Technique: Paired axial CT (left) and PSMA PET (right), 18F-PSMA tracer. acquired on Siemens Biograph mCT Flow 20. slice 24 of 417.
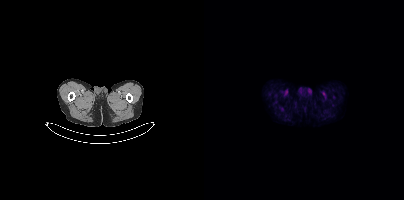
Findings: This slice has no annotated PSMA-avid lesion.